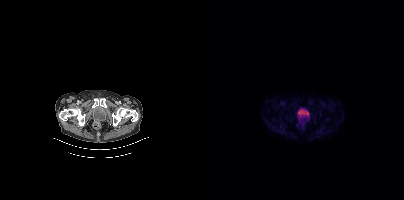
Negative for PSMA-avid disease on this slice.
modality: PSMA PET/CT | tracer: 18F | view: axial